Technique: Two-panel axial: CT | PSMA PET, [68Ga]Ga-PSMA-11 tracer. slice position z = -1174 mm.
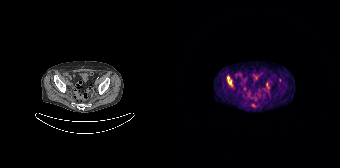
Findings: Coordinates are pixels of the whole 340×168 image, on the PET (right) panel. PSMA-avid tumor lesion bounding boxes (x1, y1, x2, y2): x1=227 y1=76 x2=231 y2=84 | x1=266 y1=82 x2=269 y2=87. Small PSMA-avid focus (2 to 4 PET voxels across) near (center x, center y): (253, 105).